deidentification: head region blacked out before release | modality: PSMA PET/CT | tracer: 18F-PSMA | view: axial | PET matrix: 256×256
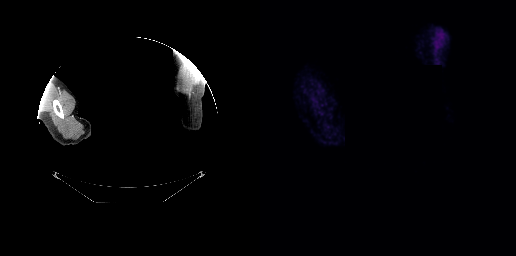
No PSMA-avid tumor lesions on this slice.